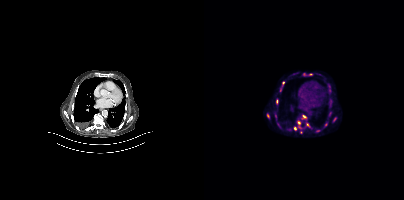
Findings: Coordinates are pixels of the whole 404×200 image, on the PET (right) panel. (showing 15 of 16 foci) PSMA-avid tumor lesion bounding boxes (x0, y0)-(x1, y1): (297, 121)-(311, 129) | (280, 81)-(284, 91) | (302, 115)-(306, 119) | (329, 87)-(331, 92) | (267, 114)-(269, 118) | (333, 117)-(336, 121) | (276, 99)-(278, 103). Small PSMA-avid foci (2 to 4 PET voxels across) near (center x, center y): (304, 74) | (295, 128) | (330, 113) | (309, 74) | (275, 116) | (325, 124) | (318, 130) | (301, 131).
Technique: Left: CT. Right: PSMA PET, same axial level, 18F-PSMA tracer. slice position z = -1093 mm.